Technique: Two-panel axial: CT | PSMA PET, [18F]PSMA-1007 tracer. PET matrix 200×200, 4.1 mm in-plane voxel size.
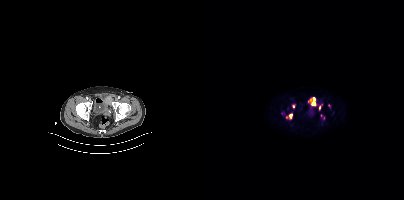
Findings: Coordinates are pixels of the whole 404×200 image, on the PET (right) panel. (showing 4 of 5 foci) PSMA-avid tumor lesion bounding boxes (x1, y1, x2, y2): x1=310 y1=97 x2=315 y2=105 / x1=287 y1=114 x2=292 y2=118. Small PSMA-avid foci (2 to 4 PET voxels across) near (center x, center y): (293, 106) / (319, 107).